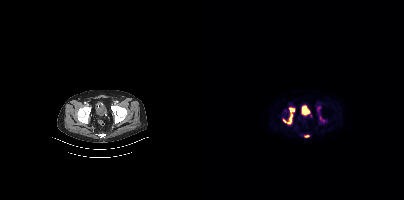
modality: PSMA PET/CT | tracer: 18F | view: axial
Coordinates are pixels of the whole 404×200 image, on the PET (right) panel. (showing 2 of 3 foci) PSMA-avid tumor lesion bounding box (x0,y0,x1,y1): [283,108,294,123]. Small PSMA-avid focus (2 to 4 PET voxels across) near (center x, center y): (306, 136).